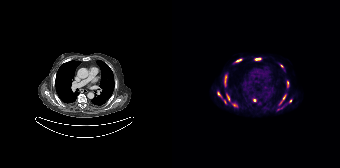
Coordinates are pixels of the whole 340×168 image, on the PET (right) panel. (showing 12 of 13 foci) PSMA-avid tumor lesion bounding boxes (x0, y0)-(x1, y1): (224, 74)-(227, 86); (279, 94)-(286, 104); (232, 103)-(237, 106); (255, 58)-(260, 60); (236, 59)-(241, 62); (227, 94)-(229, 100). Small PSMA-avid foci (2 to 4 PET voxels across) near (center x, center y): (218, 93); (254, 100); (290, 100); (287, 82); (281, 66); (224, 101). Left: CT. Right: PSMA PET, same axial level, [18F]PSMA-1007 tracer. Acquired on Siemens Biograph 64-4R TruePoint. Slice position z = -1160 mm. PET matrix 168×168, 4.1 mm in-plane voxel size.